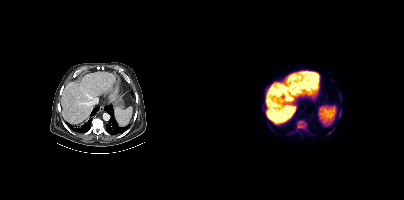
Coordinates are pixels of the whole 404×200 image, on the PET (right) panel. (showing 4 of 6 foci) PSMA-avid tumor lesion bounding boxes (x0, y0)-(x1, y1): (296, 119)-(307, 131); (339, 112)-(341, 117); (340, 95)-(341, 99). Small PSMA-avid focus (2 to 4 PET voxels across) near (center x, center y): (329, 133).